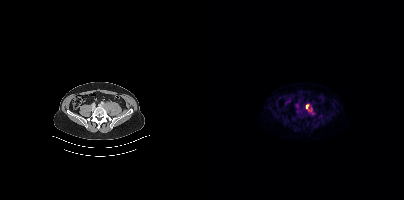
- Paired axial CT (left) and PSMA PET (right), 18F tracer
- slice 130 of 417
- PET matrix 200×200, 4.1 mm in-plane voxel size
Findings: Coordinates are pixels of the whole 404×200 image, on the PET (right) panel. PSMA-avid tumor lesion bounding box (x0,y0,x1,y1): [305,104,312,111].